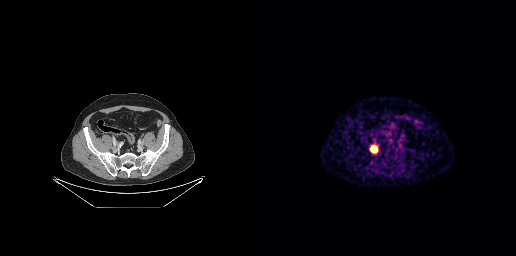
modality: PSMA PET/CT | tracer: [68Ga]Ga-PSMA-11 | view: axial | PET matrix: 256×256
Coordinates are pixels of the whole 516×256 image, on the PET (right) panel. PSMA-avid tumor lesion bounding box (x0,y0,x1,y1): [370,145,378,153].